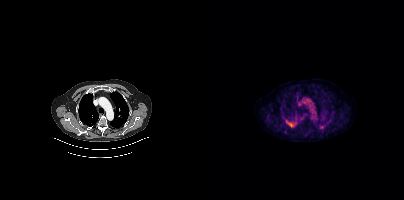
- Paired axial CT (left) and PSMA PET (right), 18F-PSMA tracer
- PET matrix 200×200, 4.1 mm in-plane voxel size
Findings: Only PSMA-avid lesion pieces thinner than 2 PET voxels on this slice (not listed).